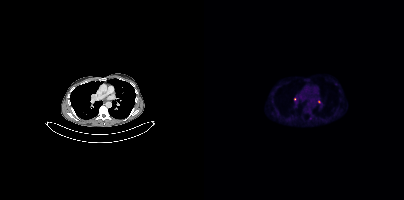
{"modality":"PSMA PET/CT","view":"axial","tracer":"18F","image_size":[404,200],"boxes_on":"pet_panel","coord_format":"x0,y0,x1,y1","partial":true,"lesion_bboxes":[[309,115,311,119]],"small_foci_centers":[[318,101],[321,103],[293,116]]}